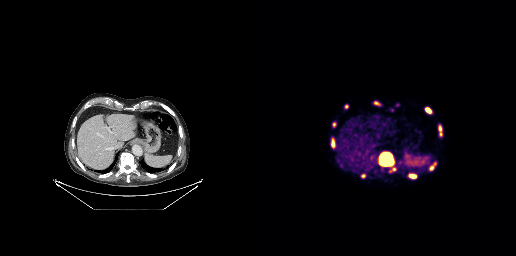
Two-panel axial: CT | PSMA PET, [68Ga]Ga-PSMA-11 tracer.
Coordinates are pixels of the whole 516×256 image, on the PET (right) panel. PSMA-avid tumor lesion bounding boxes (partial; 1 more focus not listed):
| # | x0 | y0 | x1 | y1 |
|---|---|---|---|---|
| 1 | 380 | 153 | 392 | 165 |
| 2 | 331 | 138 | 335 | 147 |
| 3 | 425 | 107 | 431 | 113 |
| 4 | 409 | 174 | 416 | 178 |
| 5 | 373 | 101 | 380 | 105 |
| 6 | 390 | 166 | 396 | 172 |
| 7 | 432 | 162 | 436 | 167 |
| 8 | 361 | 174 | 365 | 177 |
| 9 | 439 | 126 | 441 | 131 |
Small PSMA-avid foci (2 to 4 PET voxels across) near (center x, center y): (334, 124); (346, 106); (431, 168); (440, 134).